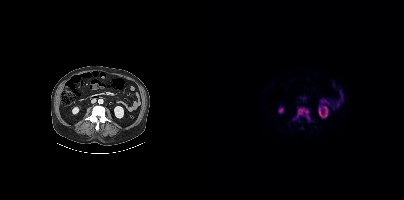
Findings: Coordinates are pixels of the whole 404×200 image, on the PET (right) panel. PSMA-avid tumor lesion bounding box (x1, y1, x2, y2): x1=293 y1=107 x2=310 y2=121.
Technique: Left: CT. Right: PSMA PET, same axial level, [18F]PSMA-1007 tracer. slice 168 of 423. PET matrix 200×200, 4.1 mm in-plane voxel size.